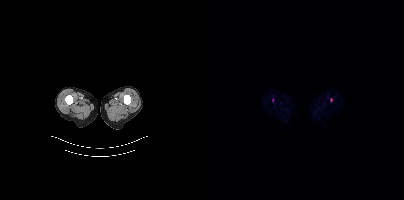
Left: CT. Right: PSMA PET, same axial level, [18F]PSMA-1007 tracer. Acquired on Siemens Biograph mCT Flow 20. PET matrix 200×200, 4.1 mm in-plane voxel size. Coordinates are pixels of the whole 404×200 image, on the PET (right) panel. (showing 1 of 2 foci) Small PSMA-avid focus (2 to 4 PET voxels across) near (center x, center y): (331, 100).